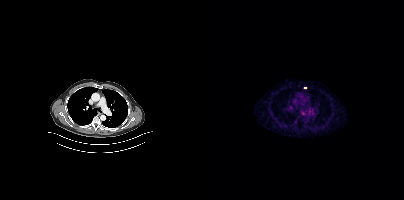
Coordinates are pixels of the whole 404×200 image, on the PET (right) panel. Small PSMA-avid focus (2 to 4 PET voxels across) near (center x, center y): (305, 87).
modality: PSMA PET/CT | tracer: 68Ga | view: axial